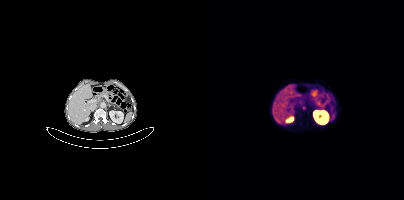
- Two-panel axial: CT | PSMA PET, 68Ga tracer
- slice position z = -1394 mm
Findings: Coordinates are pixels of the whole 404×200 image, on the PET (right) panel. Small PSMA-avid focus (2 to 4 PET voxels across) near (center x, center y): (303, 107).